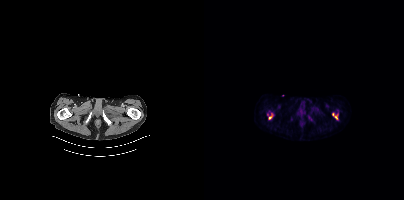
Coordinates are pixels of the whole 404×200 image, on the PET (right) panel. (showing 2 of 3 foci) PSMA-avid tumor lesion bounding boxes (x0, y0)-(x1, y1): (268, 113)-(273, 119) | (333, 113)-(338, 119).